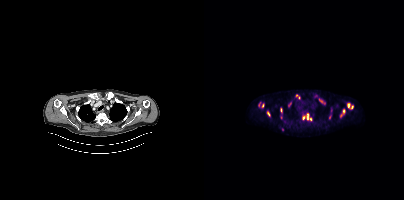
Left: CT. Right: PSMA PET, same axial level, 18F-PSMA tracer. Acquired on Siemens Biograph mCT Flow 20. Slice 292 of 401. PET matrix 200×200, 4.1 mm in-plane voxel size. Coordinates are pixels of the whole 404×200 image, on the PET (right) panel. (showing 13 of 15 foci) PSMA-avid tumor lesion bounding boxes (x1, y1, x2, y2): x1=347 y1=103 x2=353 y2=109 / x1=340 y1=109 x2=345 y2=117 / x1=288 y1=101 x2=291 y2=107 / x1=319 y1=99 x2=325 y2=104 / x1=296 y1=94 x2=299 y2=99 / x1=307 y1=114 x2=308 y2=119 / x1=267 y1=112 x2=270 y2=116. Small PSMA-avid foci (2 to 4 PET voxels across) near (center x, center y): (303, 117) / (329, 117) / (310, 119) / (259, 103) / (262, 105) / (282, 129).